Left: CT. Right: PSMA PET, same axial level, [18F]PSMA-1007 tracer. Slice position z = -827 mm. A rectangle over the head was blacked out to remove identifiable facial features.
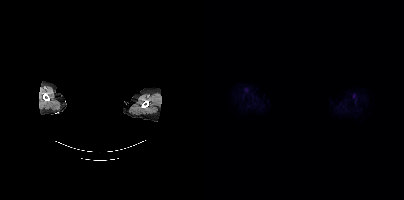
No tumor lesions annotated on this slice.